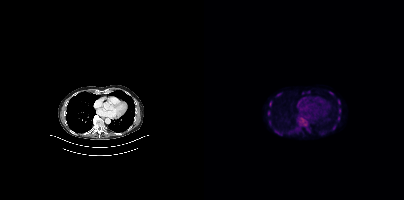
{"modality":"PSMA PET/CT","view":"axial","tracer":"18F","image_size":[404,200],"boxes_on":"pet_panel","coord_format":"x0,y0,x1,y1","partial":true,"lesion_bboxes":[[338,99,340,104],[269,101,271,106],[339,108,340,113],[337,116,340,120]],"small_foci_centers":[[269,112],[278,94]]}